Paired axial CT (left) and PSMA PET (right), 18F tracer. Acquired on Siemens Biograph mCT Flow 20. PET matrix 200×200, 4.1 mm in-plane voxel size.
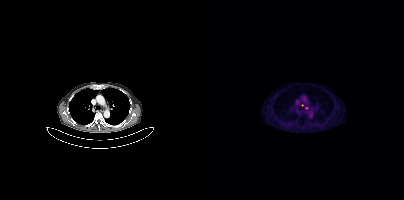
Coordinates are pixels of the whole 404×200 image, on the PET (right) panel. Small PSMA-avid foci (2 to 4 PET voxels across) near (center x, center y): (302, 105) / (306, 107).